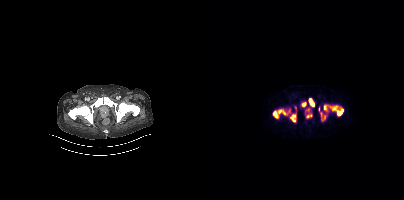
{"modality":"PSMA PET/CT","view":"axial","tracer":"68Ga-PSMA","image_size":[404,200],"boxes_on":"pet_panel","coord_format":"x0,y0,x1,y1","psma_avid_lesions":false}